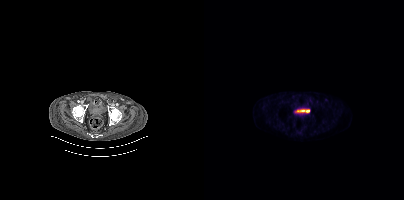
Findings: This slice has no annotated PSMA-avid lesion.
Technique: Two-panel axial: CT | PSMA PET, 18F-PSMA tracer. acquired on Siemens Biograph mCT Flow 20. PET matrix 200×200, 4.1 mm in-plane voxel size.